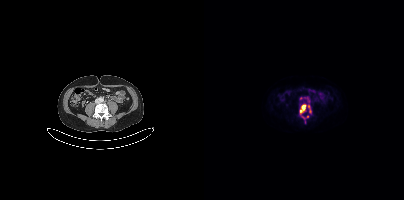
- Two-panel axial: CT | PSMA PET, [18F]PSMA-1007 tracer
- slice 144 of 407
Findings: Coordinates are pixels of the whole 404×200 image, on the PET (right) panel. PSMA-avid tumor lesion bounding boxes (x1, y1, x2, y2): x1=307 y1=105 x2=311 y2=113 / x1=301 y1=104 x2=305 y2=110. Small PSMA-avid foci (2 to 4 PET voxels across) near (center x, center y): (301, 98) / (300, 111) / (303, 117) / (307, 116).